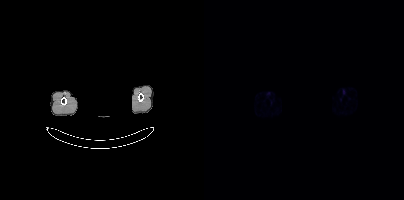
Negative for PSMA-avid disease on this slice. A rectangular block over the head has been blanked out for de-identification. Left: CT. Right: PSMA PET, same axial level, 68Ga-PSMA tracer. Acquired on Siemens Biograph mCT Flow 20. PET matrix 200×200, 4.1 mm in-plane voxel size.